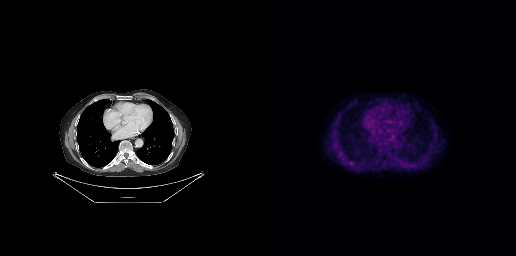
{"image_size":[516,256],"boxes_on":"pet_panel","coord_format":"x0,y0,x1,y1","lesion_bboxes":[],"small_foci_centers":[[350,162]],"modality":"PSMA PET/CT","view":"axial","tracer":"18F-PSMA"}